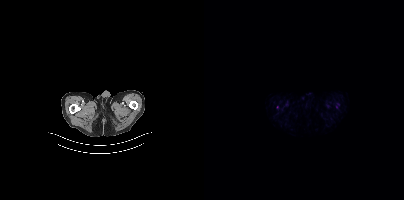
No PSMA-avid tumor lesions on this slice.